Technique: Paired axial CT (left) and PSMA PET (right), [18F]PSMA-1007 tracer.
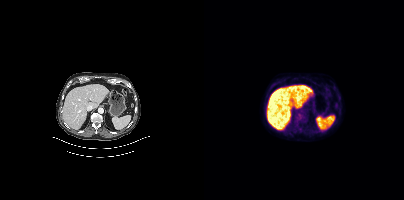
Findings: Only PSMA-avid lesion pieces thinner than 2 PET voxels on this slice (not listed).